Face de-identified by blanking a block of the head. Paired axial CT (left) and PSMA PET (right), [18F]PSMA-1007 tracer.
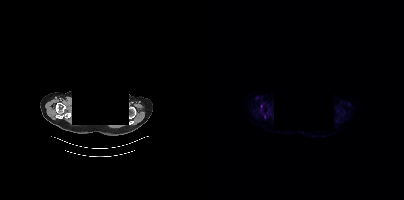
Coordinates are pixels of the whole 404×200 image, on the PET (right) panel. PSMA-avid tumor lesion bounding boxes (partial; 1 more focus not listed):
| # | x0 | y0 | x1 | y1 |
|---|---|---|---|---|
| 1 | 264 | 114 | 265 | 118 |